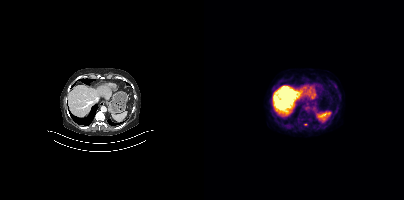
{"modality":"PSMA PET/CT","view":"axial","tracer":"[18F]PSMA-1007","image_size":[404,200],"boxes_on":"pet_panel","coord_format":"x0,y0,x1,y1","lesion_bboxes":[],"small_foci_centers":[[305,124]]}